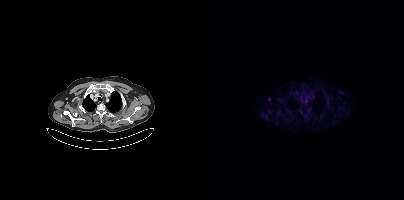
{"modality":"PSMA PET/CT","view":"axial","tracer":"18F","image_size":[404,200],"boxes_on":"pet_panel","coord_format":"x0,y0,x1,y1","lesion_bboxes":[],"small_foci_centers":[[341,92],[269,99]]}